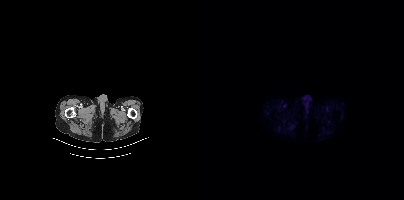
Negative for PSMA-avid disease on this slice.
modality: PSMA PET/CT | tracer: 68Ga-PSMA | view: axial | PET matrix: 200×200